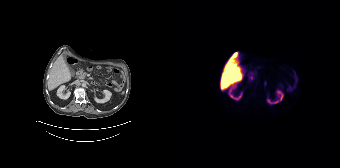
No PSMA-avid tumor lesions on this slice. Two-panel axial: CT | PSMA PET, 18F-PSMA tracer. Slice position z = -1254 mm.